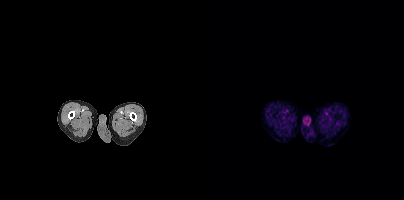
{"modality":"PSMA PET/CT","view":"axial","tracer":"18F","image_size":[404,200],"boxes_on":"pet_panel","coord_format":"x0,y0,x1,y1","psma_avid_lesions":false}